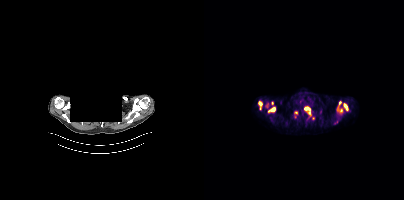
{"modality":"PSMA PET/CT","view":"axial","tracer":"[18F]PSMA-1007","image_size":[404,200],"boxes_on":"pet_panel","coord_format":"x0,y0,x1,y1","partial":true,"lesion_bboxes":[[304,107,311,116],[268,106,275,112],[337,108,342,113],[258,101,262,109],[344,103,348,110]],"small_foci_centers":[[295,112],[340,102],[272,103],[267,105],[313,118]],"de-identification":"head region blacked out before release"}